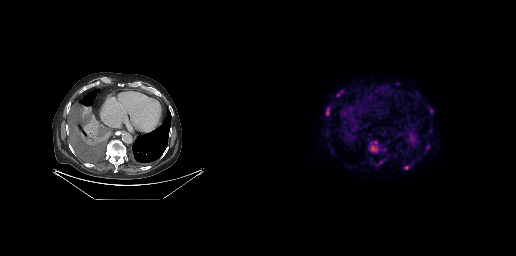
Coordinates are pixels of the whole 516×256 image, on the PET (right) panel. (showing 6 of 8 foci) PSMA-avid tumor lesion bounding boxes (x0,y0,x1,y1): [371,146,376,151]; [326,108,329,115]; [404,166,408,169]. Small PSMA-avid foci (2 to 4 PET voxels across) near (center x, center y): (338, 94); (431, 111); (375, 142).